modality: PSMA PET/CT | tracer: [18F]PSMA-1007 | view: axial | PET matrix: 200×200
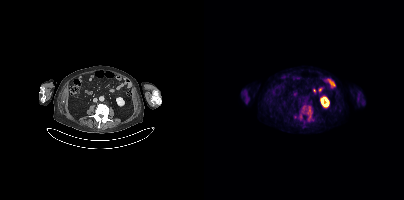
Coordinates are pixels of the whole 404×200 image, on the PET (right) panel. (showing 3 of 5 foci) PSMA-avid tumor lesion bounding boxes (x0,y0,x1,y1): [307,106,312,120]; [302,106,305,112]. Small PSMA-avid focus (2 to 4 PET voxels across) near (center x, center y): (300, 116).